modality: PSMA PET/CT | tracer: 68Ga-PSMA | view: axial
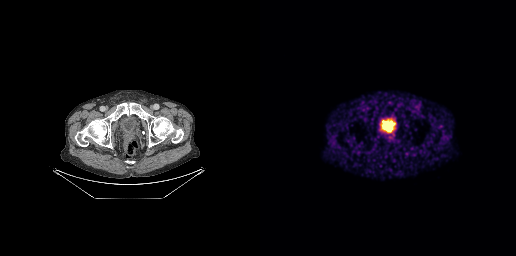
Only PSMA-avid lesion pieces thinner than 2 PET voxels on this slice (not listed).